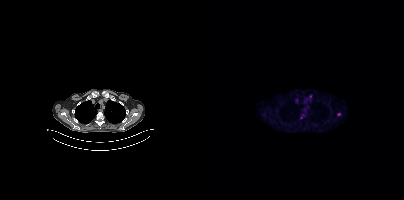
Coordinates are pixels of the whole 404×200 image, on the PET (right) panel. (showing 3 of 4 foci) Small PSMA-avid foci (2 to 4 PET voxels across) near (center x, center y): (338, 114) | (310, 96) | (301, 117).